- Left: CT. Right: PSMA PET, same axial level, 18F-PSMA tracer
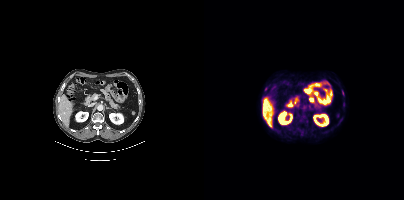
Findings: Coordinates are pixels of the whole 404×200 image, on the PET (right) panel. Small PSMA-avid foci (2 to 4 PET voxels across) near (center x, center y): (266, 88) / (342, 91).